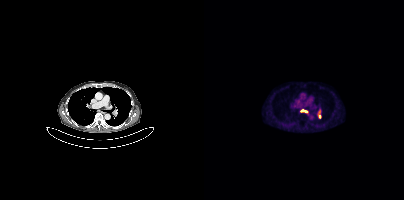
Coordinates are pixels of the whole 404×200 image, on the PET (right) panel. PSMA-avid tumor lesion bounding boxes (x0, y0)-(x1, y1): (300, 109)-(308, 114); (318, 111)-(321, 118).